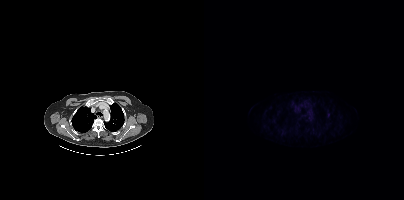
Left: CT. Right: PSMA PET, same axial level, [18F]PSMA-1007 tracer. Acquired on Siemens Biograph mCT Flow 20. Coordinates are pixels of the whole 404×200 image, on the PET (right) panel. Small PSMA-avid focus (2 to 4 PET voxels across) near (center x, center y): (328, 115).